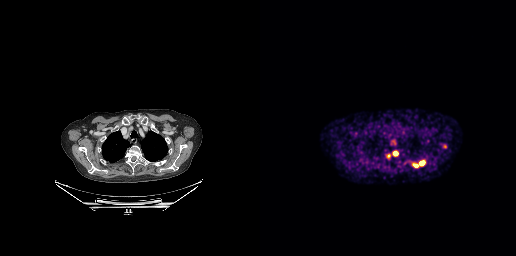
{"image_size":[516,256],"boxes_on":"pet_panel","coord_format":"x0,y0,x1,y1","partial":true,"lesion_bboxes":[[412,161,424,167],[394,152,398,156],[443,144,446,148],[387,153,390,158]],"modality":"PSMA PET/CT","view":"axial","tracer":"[68Ga]Ga-PSMA-11"}